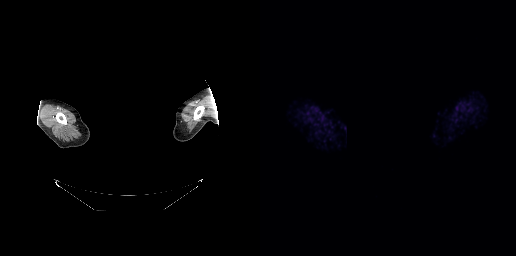
Facial anatomy redacted by setting a rectangular region of the head to black. Two-panel axial: CT | PSMA PET, 68Ga-PSMA tracer. Acquired on GE Discovery 690. Slice position z = -162 mm. This slice has no annotated PSMA-avid lesion.